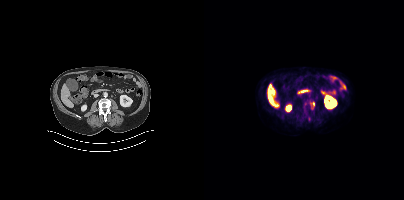
Technique: Paired axial CT (left) and PSMA PET (right), 18F-PSMA tracer. acquired on Siemens Biograph mCT Flow 20.
Findings: Coordinates are pixels of the whole 404×200 image, on the PET (right) panel. Small PSMA-avid focus (2 to 4 PET voxels across) near (center x, center y): (313, 103).